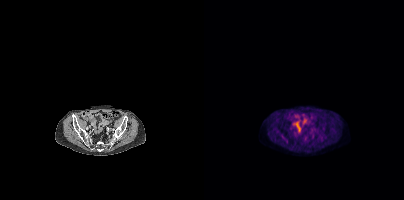
Paired axial CT (left) and PSMA PET (right), [18F]PSMA-1007 tracer. PET matrix 200×200, 4.1 mm in-plane voxel size. No tumor lesions annotated on this slice.